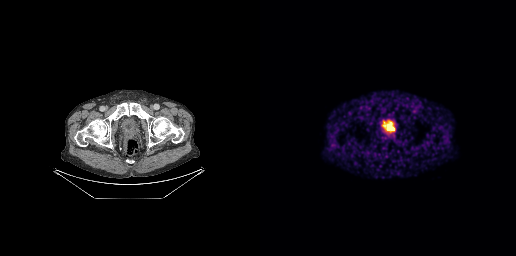
Coordinates are pixels of the whole 516×256 image, on the PET (right) panel. PSMA-avid tumor lesion bounding box (x0,y0,x1,y1): [389,126,394,130].